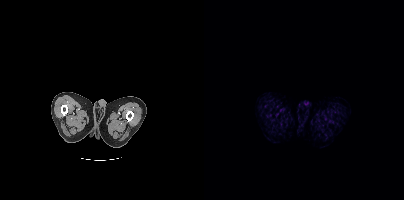
Negative for PSMA-avid disease on this slice.